- Two-panel axial: CT | PSMA PET, 18F tracer
- acquired on Siemens Biograph mCT Flow 20
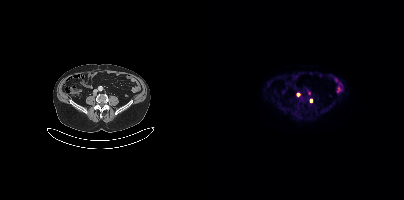
Findings: Coordinates are pixels of the whole 404×200 image, on the PET (right) panel. Small PSMA-avid foci (2 to 4 PET voxels across) near (center x, center y): (298, 94); (311, 100).